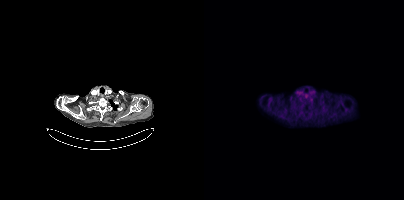
{"modality":"PSMA PET/CT","view":"axial","tracer":"18F","image_size":[404,200],"boxes_on":"pet_panel","coord_format":"x0,y0,x1,y1","psma_avid_lesions":false}